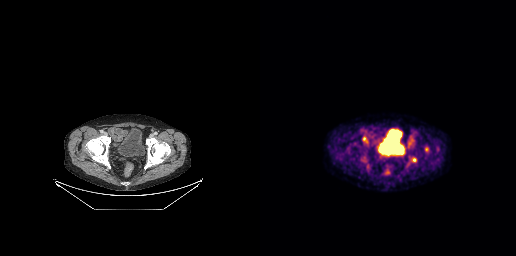
Findings: Coordinates are pixels of the whole 516×256 image, on the PET (right) panel. PSMA-avid tumor lesion bounding boxes (x0,y0,x1,y1): [362,136,368,143], [424,146,429,152], [411,157,415,162]. Small PSMA-avid focus (2 to 4 PET voxels across) near (center x, center y): (362, 158).
- Paired axial CT (left) and PSMA PET (right), 18F tracer
- slice position z = -728 mm